Technique: Two-panel axial: CT | PSMA PET, 18F-PSMA tracer. acquired on GE Discovery 690. PET matrix 256×256, 2.7 mm in-plane voxel size.
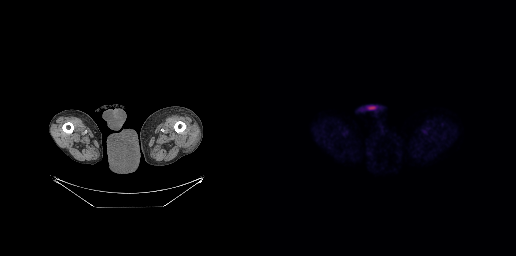
Findings: No tumor lesions annotated on this slice.